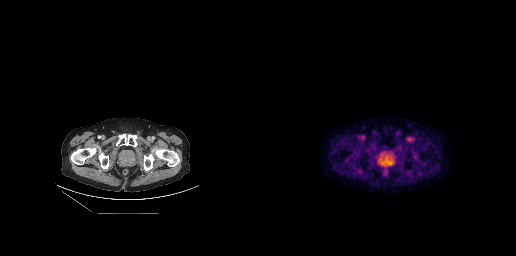
{"modality":"PSMA PET/CT","view":"axial","tracer":"[18F]PSMA-1007","image_size":[516,256],"boxes_on":"pet_panel","coord_format":"x0,y0,x1,y1","psma_avid_lesions":false}